- Two-panel axial: CT | PSMA PET, [18F]PSMA-1007 tracer
- acquired on Siemens Biograph mCT Flow 20
- PET matrix 200×200, 4.1 mm in-plane voxel size
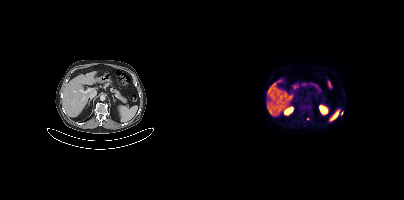
Findings: Coordinates are pixels of the whole 404×200 image, on the PET (right) panel. (showing 1 of 2 foci) Small PSMA-avid focus (2 to 4 PET voxels across) near (center x, center y): (307, 118).